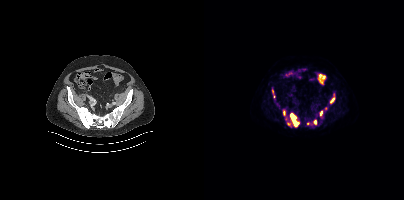
modality: PSMA PET/CT | tracer: 18F-PSMA | view: axial | PET matrix: 200×200
Coordinates are pixels of the whole 404×200 image, on the PET (right) panel. PSMA-avid tumor lesion bounding boxes (x1, y1, x2, y2): x1=285 y1=113 x2=299 y2=126 | x1=330 y1=97 x2=334 y2=103 | x1=283 y1=110 x2=285 y2=115 | x1=320 y1=110 x2=322 y2=115 | x1=314 y1=120 x2=316 y2=124. Small PSMA-avid foci (2 to 4 PET voxels across) near (center x, center y): (274, 96) | (308, 123) | (272, 91) | (325, 108).